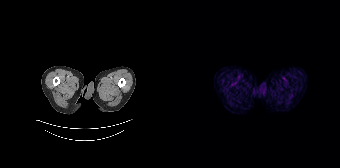
{"image_size":[340,168],"boxes_on":"pet_panel","coord_format":"x0,y0,x1,y1","psma_avid_lesions":false,"modality":"PSMA PET/CT","view":"axial","tracer":"68Ga-PSMA"}